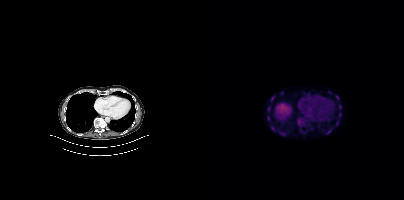
Coordinates are pixels of the whole 404×200 image, on the PET (right) panel. (showing 5 of 6 foci) PSMA-avid tumor lesion bounding boxes (x1, y1, x2, y2): x1=268 y1=106 x2=270 y2=111 | x1=339 y1=105 x2=341 y2=109 | x1=271 y1=96 x2=274 y2=101. Small PSMA-avid foci (2 to 4 PET voxels across) near (center x, center y): (340, 114) | (272, 127). Left: CT. Right: PSMA PET, same axial level, [18F]PSMA-1007 tracer. PET matrix 200×200, 4.1 mm in-plane voxel size.